modality: PSMA PET/CT | tracer: 68Ga | view: axial | PET matrix: 200×200
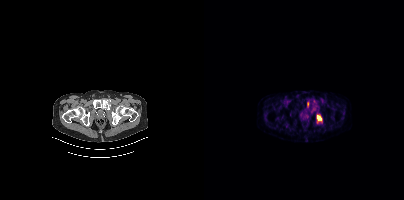
Coordinates are pixels of the whole 404×200 image, on the PET (right) panel. PSMA-avid tumor lesion bounding boxes (x1, y1, x2, y2): x1=317 y1=114 x2=322 y2=122 / x1=307 y1=101 x2=309 y2=107.